Privacy masking over the head, with the pixels inside a rectangle set to black. Left: CT. Right: PSMA PET, same axial level, 68Ga-PSMA tracer. Slice position z = -96 mm. PET matrix 168×168, 4.1 mm in-plane voxel size.
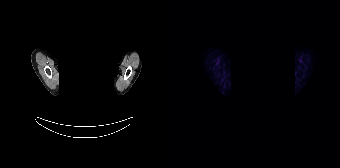
Negative for PSMA-avid disease on this slice.